Paired axial CT (left) and PSMA PET (right), 18F tracer. PET matrix 200×200, 4.1 mm in-plane voxel size. Face de-identified by blanking a block of the head.
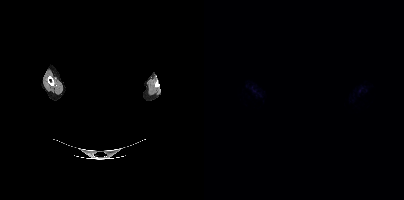
Negative for PSMA-avid disease on this slice.